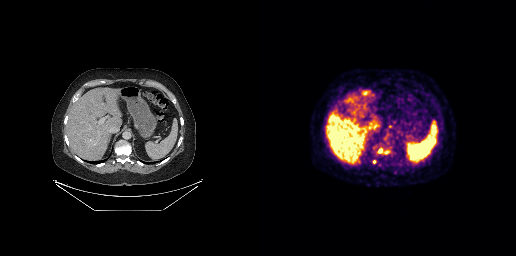
Coordinates are pixels of the whole 516×256 image, on the PET (right) panel. PSMA-avid tumor lesion bounding box (x0, y0)-(x1, y1): (378, 148)-(384, 153). Small PSMA-avid focus (2 to 4 PET voxels across) near (center x, center y): (374, 161).